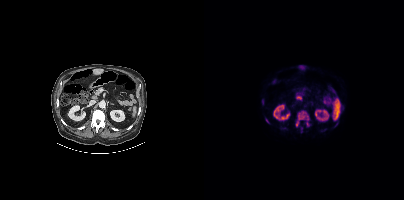
{"modality":"PSMA PET/CT","view":"axial","tracer":"18F-PSMA","image_size":[404,200],"boxes_on":"pet_panel","coord_format":"x0,y0,x1,y1","lesion_bboxes":[[295,110,310,127],[297,96,301,99],[265,118,268,122]],"small_foci_centers":[[301,128],[301,131]]}